Technique: Two-panel axial: CT | PSMA PET, 18F tracer. slice position z = 1227 mm.
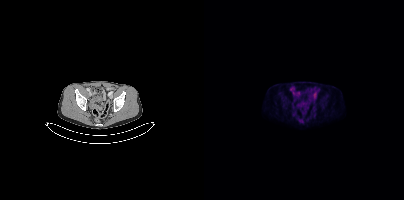
Findings: No tumor lesions annotated on this slice.